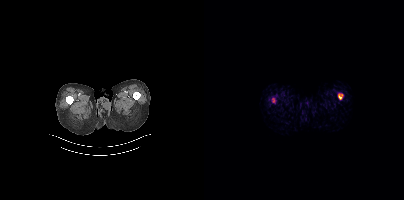
Paired axial CT (left) and PSMA PET (right), 68Ga tracer. Acquired on Siemens Biograph mCT Flow 20. No PSMA-avid tumor lesions on this slice.